Two-panel axial: CT | PSMA PET, 18F-PSMA tracer. Acquired on Siemens Biograph mCT Flow 20. Slice 130 of 401. PET matrix 200×200, 4.1 mm in-plane voxel size.
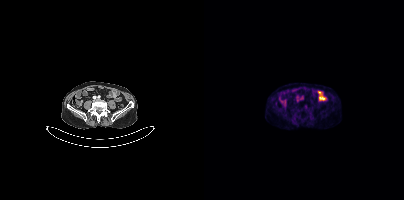
Only PSMA-avid lesion pieces thinner than 2 PET voxels on this slice (not listed).